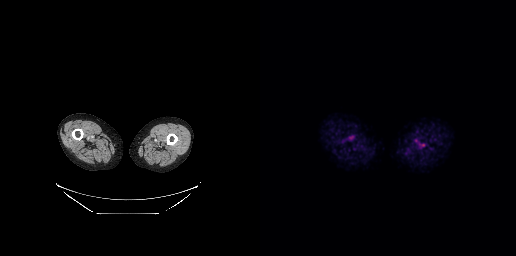
No tumor lesions annotated on this slice.